De-identified by setting a box covering the face to black before release. Left: CT. Right: PSMA PET, same axial level, 68Ga-PSMA tracer. Slice 388 of 409.
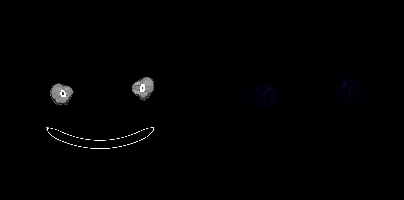
Negative for PSMA-avid disease on this slice.